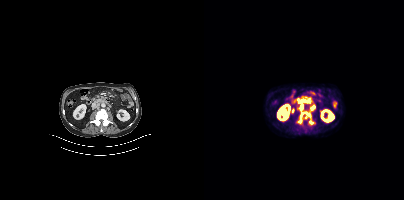
- Left: CT. Right: PSMA PET, same axial level, [18F]PSMA-1007 tracer
- acquired on Siemens Biograph mCT Flow 20
- PET matrix 200×200, 4.1 mm in-plane voxel size
Findings: Coordinates are pixels of the whole 404×200 image, on the PET (right) panel. PSMA-avid tumor lesion bounding boxes (x1, y1, x2, y2): x1=297 y1=99 x2=313 y2=124; x1=311 y1=105 x2=315 y2=109.